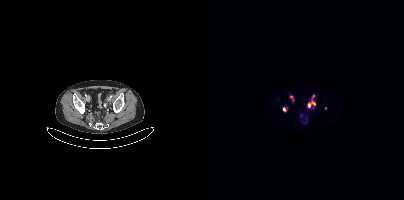
- Paired axial CT (left) and PSMA PET (right), [68Ga]Ga-PSMA-11 tracer
- slice 88 of 411
Findings: Coordinates are pixels of the whole 404×200 image, on the PET (right) panel. (showing 5 of 6 foci) PSMA-avid tumor lesion bounding box (x0,y0,x1,y1): [308,95,315,107]. Small PSMA-avid foci (2 to 4 PET voxels across) near (center x, center y): (325, 108) (291, 96) (283, 109) (301, 114).